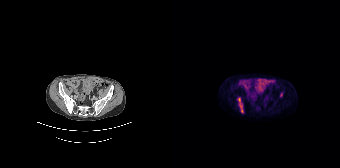
Coordinates are pixels of the whole 340×168 image, on the PET (right) panel. PSMA-avid tumor lesion bounding boxes:
| # | x0 | y0 | x1 | y1 |
|---|---|---|---|---|
| 1 | 237 | 97 | 243 | 112 |
| 2 | 280 | 92 | 282 | 96 |
Left: CT. Right: PSMA PET, same axial level, [18F]PSMA-1007 tracer. Acquired on Siemens Biograph 64-4R TruePoint. Slice position z = -1535 mm. PET matrix 168×168, 4.1 mm in-plane voxel size.